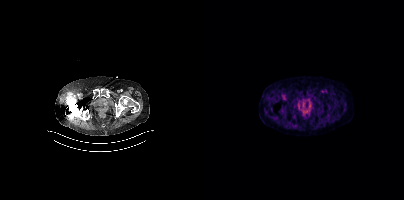
Left: CT. Right: PSMA PET, same axial level, 18F-PSMA tracer. Negative for PSMA-avid disease on this slice.